modality: PSMA PET/CT | tracer: [18F]PSMA-1007 | view: axial
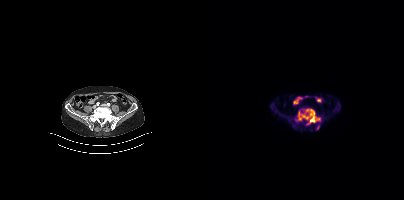
Coordinates are pixels of the whole 404×200 image, on the PET (right) panel. PSMA-avid tumor lesion bounding boxes (x1, y1, x2, y2): x1=296 y1=108 x2=320 y2=124 / x1=337 y1=102 x2=340 y2=106. Small PSMA-avid foci (2 to 4 PET voxels across) near (center x, center y): (318, 127) / (293, 125) / (296, 122).